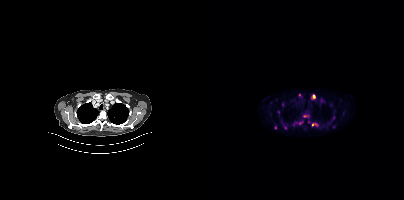
modality: PSMA PET/CT | tracer: 18F-PSMA | view: axial | PET matrix: 200×200
Coordinates are pixels of the whole 404×200 image, on the PET (right) panel. (showing 9 of 11 foci) PSMA-avid tumor lesion bounding boxes (x1, y1, x2, y2): x1=295 y1=121 x2=300 y2=124 | x1=312 y1=123 x2=317 y2=126. Small PSMA-avid foci (2 to 4 PET voxels across) near (center x, center y): (314, 96) | (304, 116) | (285, 128) | (299, 95) | (282, 103) | (275, 127) | (333, 117).